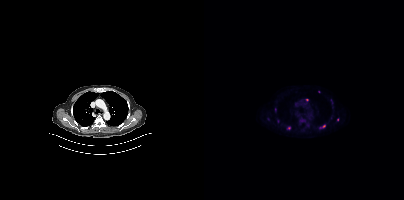
Coordinates are pixels of the whole 404×200 image, on the PET (right) panel. Small PSMA-avid foci (2 to 4 PET voxels across) near (center x, center y): (289, 128) (323, 126) (307, 99). Left: CT. Right: PSMA PET, same axial level, [18F]PSMA-1007 tracer.